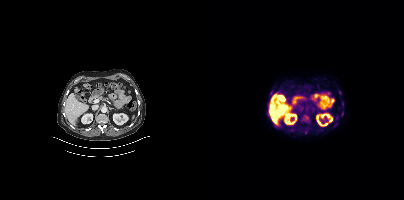
{"image_size":[404,200],"boxes_on":"pet_panel","coord_format":"x0,y0,x1,y1","lesion_bboxes":[[304,128,308,133],[270,90,273,94]],"small_foci_centers":[[306,117],[335,124],[342,112],[339,92]],"modality":"PSMA PET/CT","view":"axial","tracer":"18F"}